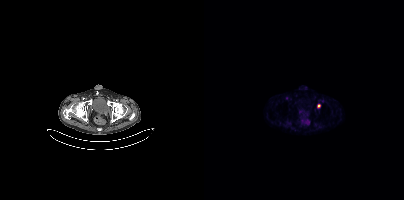
- Paired axial CT (left) and PSMA PET (right), 18F-PSMA tracer
- acquired on Siemens Biograph mCT Flow 20
- slice 60 of 385
Findings: Coordinates are pixels of the whole 404×200 image, on the PET (right) panel. Small PSMA-avid focus (2 to 4 PET voxels across) near (center x, center y): (318, 105).